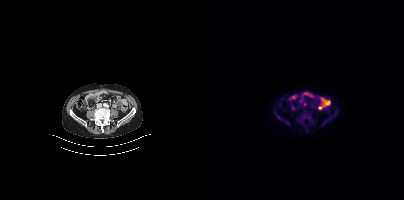
Coordinates are pixels of the whole 404×200 image, on the PET (right) panel. Small PSMA-avid focus (2 to 4 PET voxels across) near (center x, center y): (304, 104).